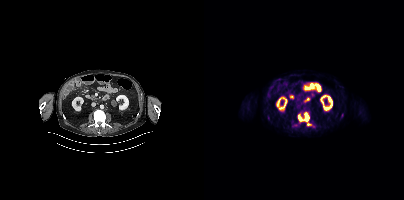
Two-panel axial: CT | PSMA PET, [18F]PSMA-1007 tracer. PET matrix 200×200, 4.1 mm in-plane voxel size.
Coordinates are pixels of the whole 404×200 image, on the PET (right) panel. PSMA-avid tumor lesion bounding boxes (partial; 1 more focus not listed):
| # | x0 | y0 | x1 | y1 |
|---|---|---|---|---|
| 1 | 298 | 112 | 309 | 121 |
Small PSMA-avid focus (2 to 4 PET voxels across) near (center x, center y): (308, 124).